- Left: CT. Right: PSMA PET, same axial level, 68Ga tracer
- acquired on Siemens Biograph 64-4R TruePoint
- PET matrix 168×168, 4.1 mm in-plane voxel size
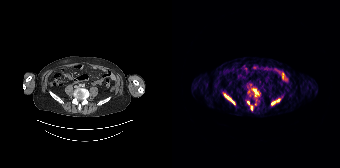
Findings: Coordinates are pixels of the whole 340×168 image, on the PET (right) panel. PSMA-avid tumor lesion bounding box (x0,y0,x1,y1): [225,95,234,104]. Small PSMA-avid foci (2 to 4 PET voxels across) near (center x, center y): (273, 103); (251, 107); (256, 91); (248, 102); (278, 100); (255, 103).